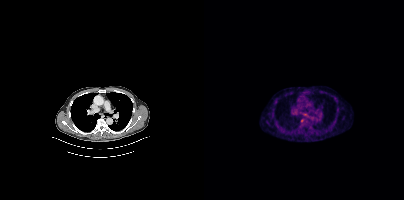
{"modality":"PSMA PET/CT","view":"axial","tracer":"[18F]PSMA-1007","image_size":[404,200],"boxes_on":"pet_panel","coord_format":"x0,y0,x1,y1","lesion_bboxes":[[300,118,305,123]]}